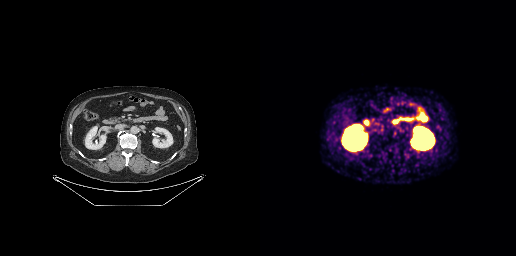
- Two-panel axial: CT | PSMA PET, 68Ga-PSMA tracer
- acquired on GE Discovery 690
- slice position z = -644 mm
Findings: No PSMA-avid tumor lesions on this slice.